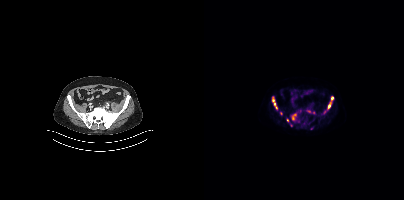
- Paired axial CT (left) and PSMA PET (right), 18F-PSMA tracer
- acquired on Siemens Biograph mCT Flow 20
Findings: Coordinates are pixels of the whole 404×200 image, on the PET (right) panel. (showing 9 of 12 foci) PSMA-avid tumor lesion bounding boxes (x0, y0)-(x1, y1): (327, 96)-(333, 109); (272, 96)-(277, 110); (292, 113)-(296, 120); (306, 110)-(311, 112). Small PSMA-avid foci (2 to 4 PET voxels across) near (center x, center y): (281, 113); (287, 120); (324, 112); (313, 112); (311, 128).